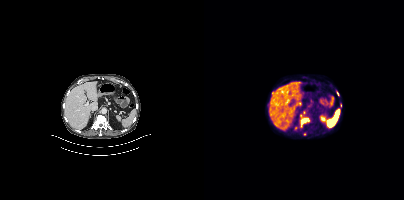
Left: CT. Right: PSMA PET, same axial level, [18F]PSMA-1007 tracer. Coordinates are pixels of the whole 404×200 image, on the PET (right) panel. (showing 3 of 6 foci) PSMA-avid tumor lesion bounding box (x0,y0,x1,y1): [300,116,310,127]. Small PSMA-avid foci (2 to 4 PET voxels across) near (center x, center y): (304, 112) (337, 93).